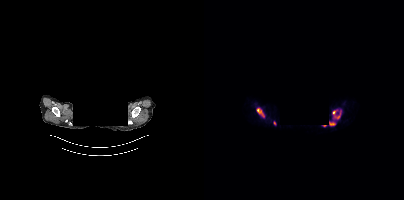
de-identification: facial region redacted | modality: PSMA PET/CT | tracer: 68Ga | view: axial | PET matrix: 200×200
Coordinates are pixels of the whole 404×200 image, on the PET (right) panel. PSMA-avid tumor lesion bounding boxes (x1, y1, x2, y2): x1=257 y1=108 x2=264 y2=117 | x1=329 y1=122 x2=335 y2=125 | x1=335 y1=111 x2=340 y2=118 | x1=332 y1=111 x2=336 y2=114.